Technique: Paired axial CT (left) and PSMA PET (right), 18F tracer. PET matrix 256×256, 2.7 mm in-plane voxel size.
Note: The face region was removed for patient privacy by blanking a rectangle over the head.
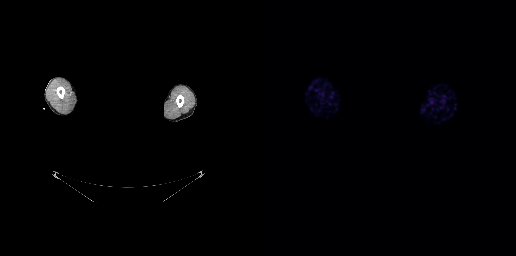
Findings: No PSMA-avid tumor lesions on this slice.